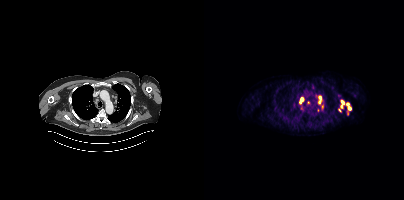
modality: PSMA PET/CT | tracer: 68Ga-PSMA | view: axial
Coordinates are pixels of the whole 404×200 image, on the PET (right) panel. (showing 8 of 10 foci) PSMA-avid tumor lesion bounding boxes (x1, y1, x2, y2): x1=319 y1=96 x2=321 y2=103 / x1=300 y1=98 x2=303 y2=103 / x1=341 y1=99 x2=344 y2=104. Small PSMA-avid foci (2 to 4 PET voxels across) near (center x, center y): (349, 108) / (339, 110) / (308, 102) / (347, 103) / (341, 106).